- Paired axial CT (left) and PSMA PET (right), 18F-PSMA tracer
- slice position z = -841 mm
- PET matrix 256×256, 2.7 mm in-plane voxel size
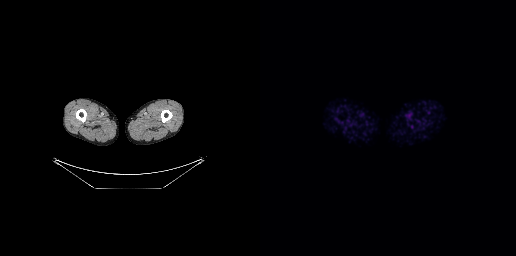
Findings: This slice has no annotated PSMA-avid lesion.